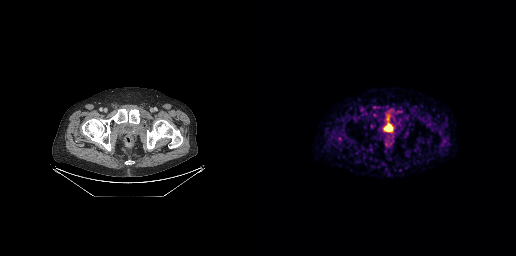
{"image_size":[516,256],"boxes_on":"pet_panel","coord_format":"x0,y0,x1,y1","lesion_bboxes":[],"small_foci_centers":[[389,129]],"modality":"PSMA PET/CT","view":"axial","tracer":"68Ga"}